Two-panel axial: CT | PSMA PET, 18F tracer. Slice position z = -1090 mm. PET matrix 168×168, 4.1 mm in-plane voxel size.
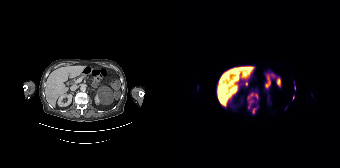
Coordinates are pixels of the whole 340×168 image, on the PET (right) panel. PSMA-avid tumor lesion bounding boxes (partial; 1 more focus not listed):
| # | x0 | y0 | x1 | y1 |
|---|---|---|---|---|
| 1 | 247 | 92 | 258 | 108 |
| 2 | 252 | 108 | 256 | 113 |
Small PSMA-avid focus (2 to 4 PET voxels across) near (center x, center y): (293, 97).